- Left: CT. Right: PSMA PET, same axial level, 18F tracer
- slice 17 of 377
- PET matrix 200×200, 4.1 mm in-plane voxel size
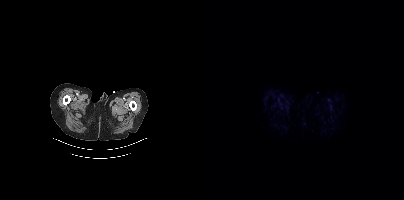
Findings: No tumor lesions annotated on this slice.